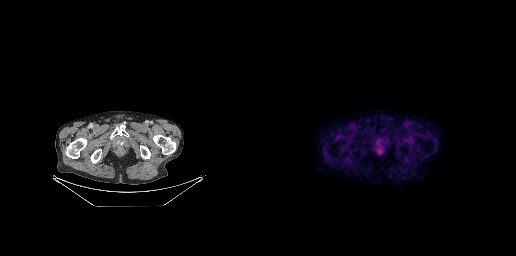
modality: PSMA PET/CT | tracer: 18F-PSMA | view: axial
Coordinates are pixels of the whole 516×256 image, on the PET (right) panel. (showing 1 of 2 foci) Small PSMA-avid focus (2 to 4 PET voxels across) near (center x, center y): (405, 157).